- Two-panel axial: CT | PSMA PET, [18F]PSMA-1007 tracer
- PET matrix 168×168, 4.1 mm in-plane voxel size
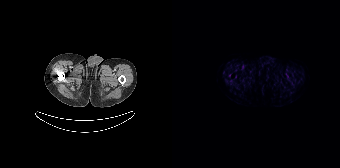
Findings: This slice has no annotated PSMA-avid lesion.